modality: PSMA PET/CT | tracer: 18F | view: axial
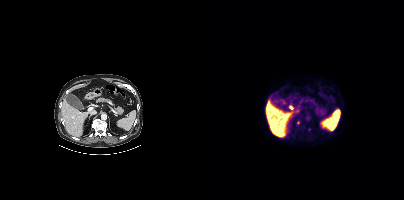
Coordinates are pixels of the whole 404×200 image, on the PET (right) panel. Small PSMA-avid foci (2 to 4 PET voxels across) near (center x, center y): (298, 122); (309, 129).